Two-panel axial: CT | PSMA PET, 18F tracer. Acquired on GE Discovery 690. Slice position z = -295 mm. PET matrix 256×256, 2.7 mm in-plane voxel size.
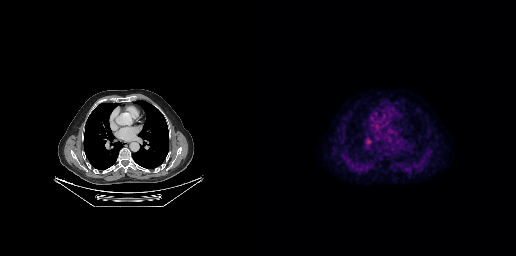
Coordinates are pixels of the whole 516×256 image, on the PET (right) panel. PSMA-avid tumor lesion bounding box (x0,y0,x1,y1): [365,137,373,145].